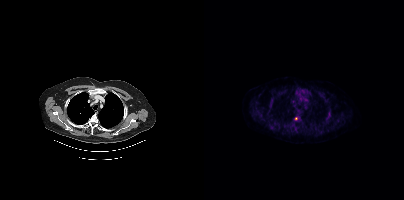
{"modality":"PSMA PET/CT","view":"axial","tracer":"18F","image_size":[404,200],"boxes_on":"pet_panel","coord_format":"x0,y0,x1,y1","lesion_bboxes":[],"small_foci_centers":[[296,118]]}